Two-panel axial: CT | PSMA PET, 18F-PSMA tracer. Acquired on Siemens Biograph mCT Flow 20.
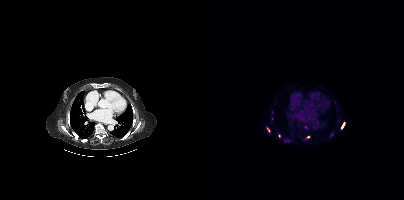
Coordinates are pixels of the whole 404×200 image, on the PET (right) panel. PSMA-avid tumor lesion bounding boxes (partial; 2 more foci not listed):
| # | x0 | y0 | x1 | y1 |
|---|---|---|---|---|
| 1 | 266 | 127 | 270 | 132 |
| 2 | 341 | 122 | 344 | 128 |
| 3 | 305 | 136 | 310 | 139 |
Small PSMA-avid focus (2 to 4 PET voxels across) near (center x, center y): (279, 135).